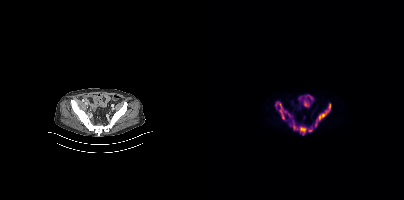
{"image_size":[404,200],"boxes_on":"pet_panel","coord_format":"x0,y0,x1,y1","lesion_bboxes":[[293,120,312,134],[315,103,330,126],[275,102,286,119]],"small_foci_centers":[[289,115]],"modality":"PSMA PET/CT","view":"axial","tracer":"18F"}